Technique: Left: CT. Right: PSMA PET, same axial level, 68Ga tracer. slice position z = -850 mm.
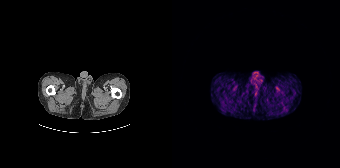
Findings: No PSMA-avid tumor lesions on this slice.